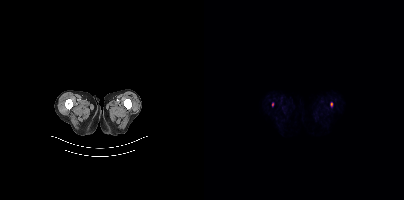
Left: CT. Right: PSMA PET, same axial level, 18F-PSMA tracer.
Coordinates are pixels of the whole 404×200 image, on the PET (right) panel. PSMA-avid tumor lesion bounding boxes:
| # | x0 | y0 | x1 | y1 |
|---|---|---|---|---|
| 1 | 330 | 102 | 332 | 106 |
Small PSMA-avid focus (2 to 4 PET voxels across) near (center x, center y): (272, 104).